Two-panel axial: CT | PSMA PET, 18F-PSMA tracer. Slice 321 of 354. Privacy masking over the head, with the pixels inside a rectangle set to black.
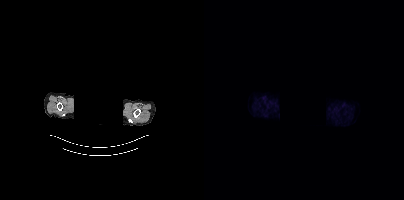
No tumor lesions annotated on this slice.